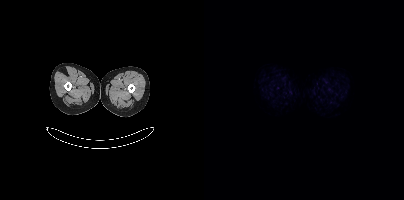
{"image_size":[404,200],"boxes_on":"pet_panel","coord_format":"x0,y0,x1,y1","psma_avid_lesions":false,"modality":"PSMA PET/CT","view":"axial","tracer":"[18F]PSMA-1007"}